Paired axial CT (left) and PSMA PET (right), [18F]PSMA-1007 tracer. Slice 236 of 423. PET matrix 200×200, 4.1 mm in-plane voxel size.
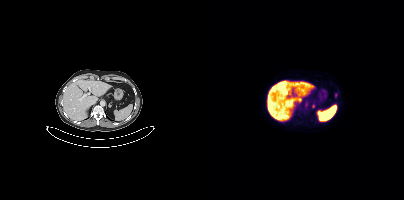
Coordinates are pixels of the whole 404×200 image, on the PET (right) panel. Small PSMA-avid focus (2 to 4 PET voxels across) near (center x, center y): (313, 106).